Paired axial CT (left) and PSMA PET (right), 18F tracer. Slice position z = -1423 mm. PET matrix 200×200, 4.1 mm in-plane voxel size.
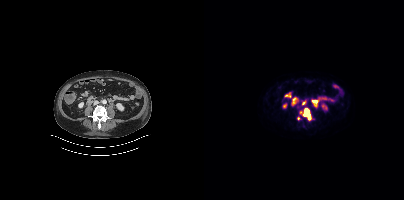
Coordinates are pixels of the whole 404×200 image, on the PET (right) panel. (showing 2 of 3 foci) PSMA-avid tumor lesion bounding box (x0,y0,x1,y1): [303,108,310,119]. Small PSMA-avid focus (2 to 4 PET voxels across) near (center x, center y): (303, 103).